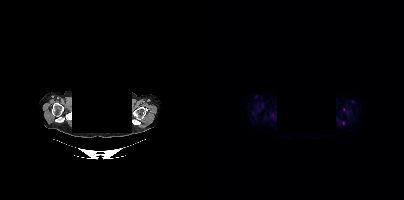
Technique: Left: CT. Right: PSMA PET, same axial level, [18F]PSMA-1007 tracer. slice position z = -741 mm. PET matrix 200×200, 4.1 mm in-plane voxel size.
Note: Privacy masking over the head, with the pixels inside a rectangle set to black.
Findings: Coordinates are pixels of the whole 404×200 image, on the PET (right) panel. PSMA-avid tumor lesion bounding box (x0,y0,x1,y1): [339,119,344,125].